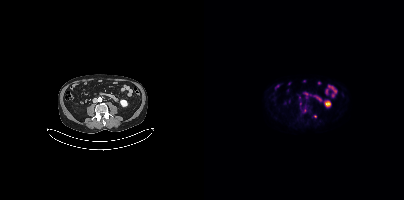
{"image_size":[404,200],"boxes_on":"pet_panel","coord_format":"x0,y0,x1,y1","lesion_bboxes":[],"small_foci_centers":[[304,110]],"modality":"PSMA PET/CT","view":"axial","tracer":"18F"}